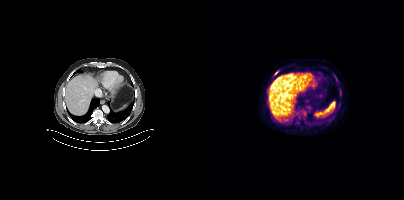
Coordinates are pixels of the whole 404×200 image, on the PET (right) panel. Small PSMA-avid foci (2 to 4 PET voxels across) near (center x, center y): (276, 72) | (335, 76) | (340, 94). Paired axial CT (left) and PSMA PET (right), 18F tracer. Acquired on Siemens Biograph mCT Flow 20. PET matrix 200×200, 4.1 mm in-plane voxel size.